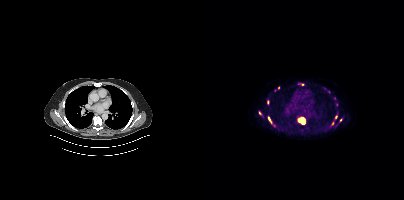
Paired axial CT (left) and PSMA PET (right), [18F]PSMA-1007 tracer. Acquired on Siemens Biograph mCT Flow 20. PET matrix 200×200, 4.1 mm in-plane voxel size.
Coordinates are pixels of the whole 404×200 image, on the PET (right) panel. PSMA-avid tumor lesion bounding boxes (partial; 2 more foci not listed):
| # | x0 | y0 | x1 | y1 |
|---|---|---|---|---|
| 1 | 297 | 117 | 305 | 124 |
| 2 | 268 | 117 | 271 | 123 |
Small PSMA-avid foci (2 to 4 PET voxels across) near (center x, center y): (336, 117); (259, 113); (340, 119).